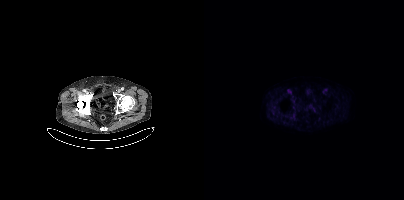
This slice has no annotated PSMA-avid lesion.